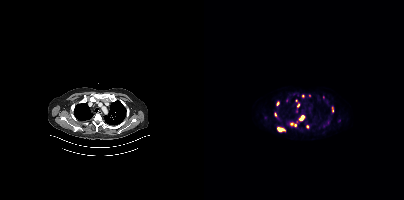
Technique: Left: CT. Right: PSMA PET, same axial level, 18F-PSMA tracer. slice 346 of 444. PET matrix 200×200, 4.1 mm in-plane voxel size.
Findings: Coordinates are pixels of the whole 404×200 image, on the PET (right) panel. (showing 11 of 12 foci) PSMA-avid tumor lesion bounding boxes (x0,y0,x1,y1): [277,127,285,131]; [299,115,304,120]; [290,122,296,126]; [331,106,334,112]; [297,103,299,107]; [276,101,279,105]. Small PSMA-avid foci (2 to 4 PET voxels across) near (center x, center y): (307, 126); (303, 96); (323, 97); (275, 114); (296, 100).